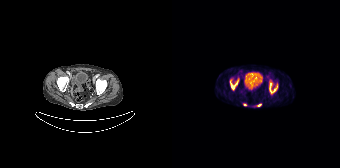
{"modality":"PSMA PET/CT","view":"axial","tracer":"68Ga-PSMA","image_size":[340,168],"boxes_on":"pet_panel","coord_format":"x0,y0,x1,y1","lesion_bboxes":[[230,79,238,90],[269,82,277,93]],"small_foci_centers":[[259,105],[245,104]]}